Paired axial CT (left) and PSMA PET (right), 68Ga-PSMA tracer. Slice position z = -563 mm.
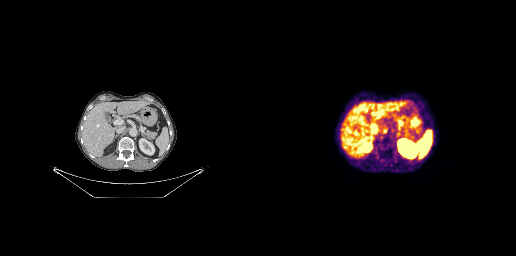
Coordinates are pixels of the whole 516×256 image, on the PET (right) panel. PSMA-avid tumor lesion bounding boxes:
| # | x0 | y0 | x1 | y1 |
|---|---|---|---|---|
| 1 | 380 | 127 | 386 | 133 |